Left: CT. Right: PSMA PET, same axial level, [18F]PSMA-1007 tracer. Acquired on Siemens Biograph mCT Flow 20. PET matrix 200×200, 4.1 mm in-plane voxel size.
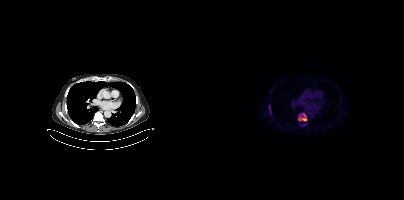
Coordinates are pixels of the whole 404×200 image, on the PET (right) panel. PSMA-avid tumor lesion bounding boxes:
| # | x0 | y0 | x1 | y1 |
|---|---|---|---|---|
| 1 | 298 | 113 | 307 | 121 |
| 2 | 269 | 105 | 271 | 113 |
Small PSMA-avid focus (2 to 4 PET voxels across) near (center x, center y): (304, 124).